The head region is masked for de-identification. Two-panel axial: CT | PSMA PET, 18F tracer.
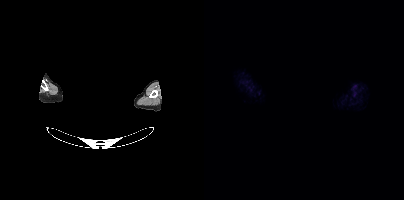
No PSMA-avid tumor lesions on this slice.